Paired axial CT (left) and PSMA PET (right), 18F-PSMA tracer.
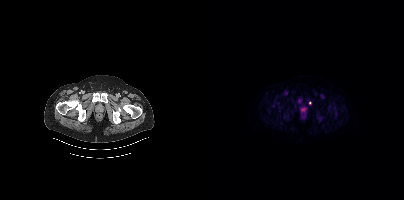
Coordinates are pixels of the whole 404×200 image, on the PET (right) panel. PSMA-avid tumor lesion bounding boxes (partial; 3 more foci not listed):
| # | x0 | y0 | x1 | y1 |
|---|---|---|---|---|
| 1 | 300 | 107 | 306 | 112 |
| 2 | 317 | 115 | 322 | 119 |
| 3 | 297 | 99 | 301 | 103 |
| 4 | 333 | 112 | 337 | 116 |
Small PSMA-avid foci (2 to 4 PET voxels across) near (center x, center y): (273, 105); (310, 103).